modality: PSMA PET/CT | tracer: 18F | view: axial
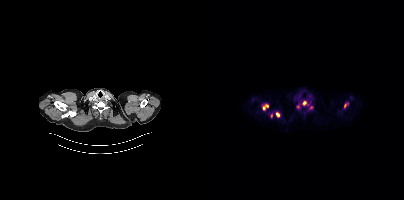
Coordinates are pixels of the whole 404×200 image, on the PET (right) panel. (showing 6 of 7 foci) PSMA-avid tumor lesion bounding boxes (x0, y0)-(x1, y1): (263, 104)-(268, 109) / (276, 112)-(279, 116). Small PSMA-avid foci (2 to 4 PET voxels across) near (center x, center y): (345, 105) / (304, 103) / (297, 107) / (271, 115).